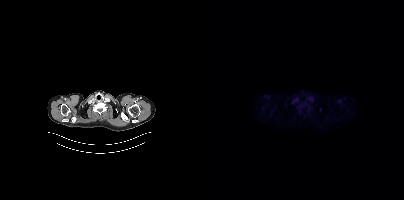
{"image_size":[404,200],"boxes_on":"pet_panel","coord_format":"x0,y0,x1,y1","psma_avid_lesions":false,"modality":"PSMA PET/CT","view":"axial","tracer":"18F"}